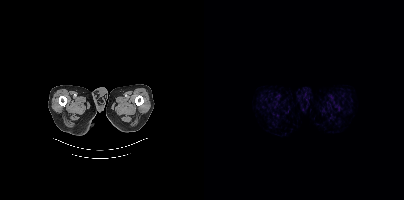
Negative for PSMA-avid disease on this slice.